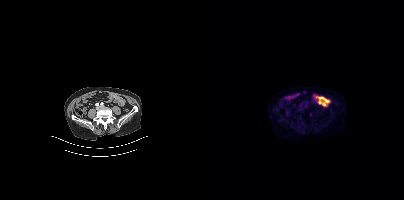
Coordinates are pixels of the whole 404×200 image, on the PET (right) panel. Small PSMA-avid focus (2 to 4 PET voxels across) near (center x, center y): (310, 114). Paired axial CT (left) and PSMA PET (right), 18F-PSMA tracer. Acquired on Siemens Biograph mCT Flow 20. Slice 118 of 401. PET matrix 200×200, 4.1 mm in-plane voxel size.